Left: CT. Right: PSMA PET, same axial level, 18F tracer. PET matrix 200×200, 4.1 mm in-plane voxel size.
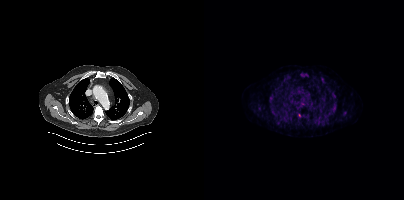
Coordinates are pixels of the whole 404×200 image, on the PET (right) panel. PSMA-avid tumor lesion bounding boxes (x1, y1, x2, y2): x1=301 y1=73 x2=308 y2=76 / x1=342 y1=112 x2=346 y2=116 / x1=322 y1=79 x2=325 y2=83 / x1=269 y1=102 x2=272 y2=107 / x1=328 y1=112 x2=332 y2=116 / x1=298 y1=113 x2=301 y2=117. Small PSMA-avid foci (2 to 4 PET voxels across) near (center x, center y): (277, 114) / (335, 106) / (309, 121) / (272, 93) / (327, 118).